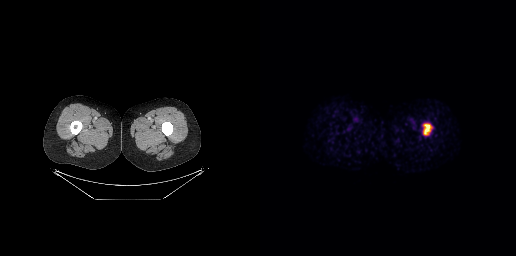
- Paired axial CT (left) and PSMA PET (right), [68Ga]Ga-PSMA-11 tracer
- PET matrix 256×256, 2.7 mm in-plane voxel size
Findings: Coordinates are pixels of the whole 516×256 image, on the PET (right) panel. PSMA-avid tumor lesion bounding box (x0,y0,x1,y1): [424,124,431,134].